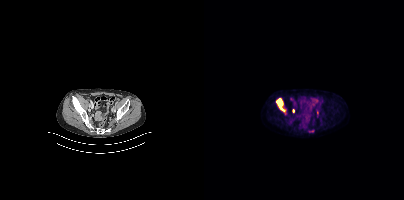
- Two-panel axial: CT | PSMA PET, 18F tracer
- PET matrix 200×200, 4.1 mm in-plane voxel size
Findings: Coordinates are pixels of the whole 404×200 image, on the PET (right) panel. PSMA-avid tumor lesion bounding boxes (x0, y0)-(x1, y1): (276, 98)-(285, 113) / (309, 130)-(313, 132). Small PSMA-avid foci (2 to 4 PET voxels across) near (center x, center y): (317, 112) / (293, 110).